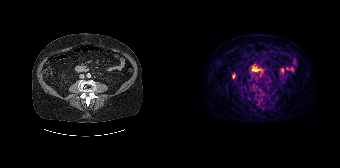
No PSMA-avid tumor lesions on this slice.